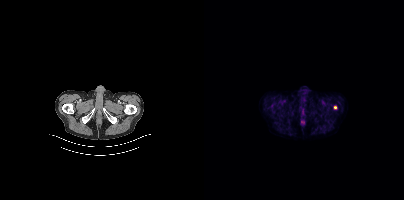
Coordinates are pixels of the whole 404×200 image, on the PET (right) panel. Small PSMA-avid focus (2 to 4 PET voxels across) near (center x, center y): (335, 107). Paired axial CT (left) and PSMA PET (right), 18F tracer. Slice 37 of 405.